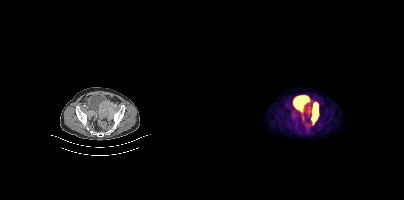
{"modality":"PSMA PET/CT","view":"axial","tracer":"[18F]PSMA-1007","image_size":[404,200],"boxes_on":"pet_panel","coord_format":"x0,y0,x1,y1","lesion_bboxes":[[312,102,318,121],[305,109,310,114]]}